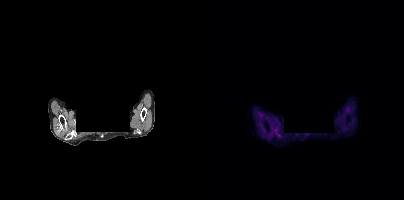
Head region blanked for anonymization (face removed). Left: CT. Right: PSMA PET, same axial level, 18F tracer. Acquired on Siemens Biograph mCT Flow 20. Coordinates are pixels of the whole 404×200 image, on the PET (right) panel. Small PSMA-avid focus (2 to 4 PET voxels across) near (center x, center y): (279, 135).